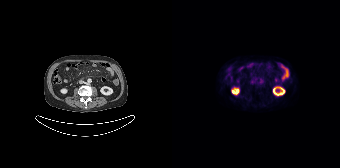
Two-panel axial: CT | PSMA PET, 18F tracer. Acquired on Siemens Biograph 64-4R TruePoint. This slice has no annotated PSMA-avid lesion.